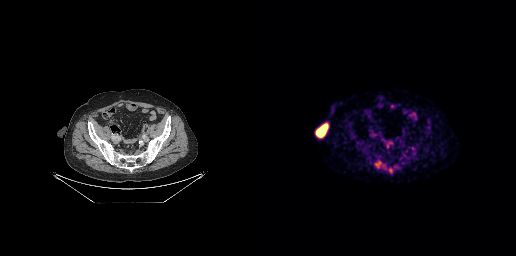
Coordinates are pixels of the whole 516×256 image, on the PET (right) panel. PSMA-avid tumor lesion bounding box (x0, y0)-(x1, y1): (375, 162)-(380, 167). Small PSMA-avid focus (2 to 4 PET voxels across) near (center x, center y): (390, 170).